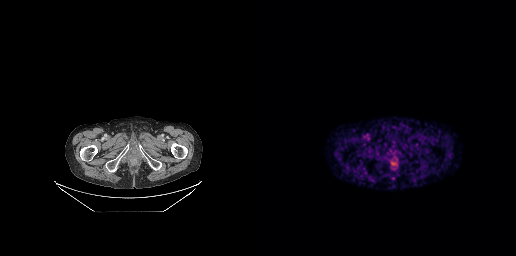
Findings: No tumor lesions annotated on this slice.
Technique: Two-panel axial: CT | PSMA PET, 68Ga tracer. acquired on GE Discovery 690. slice position z = -725 mm.